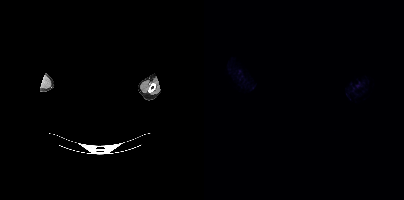
Negative for PSMA-avid disease on this slice. Face de-identified by blanking a block of the head. Left: CT. Right: PSMA PET, same axial level, 18F-PSMA tracer.